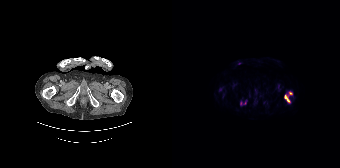
Findings: Coordinates are pixels of the whole 340×168 image, on the PET (right) panel. (showing 3 of 4 foci) PSMA-avid tumor lesion bounding box (x1, y1, x2, y2): x1=284 y1=95 x2=289 y2=102. Small PSMA-avid foci (2 to 4 PET voxels across) near (center x, center y): (290, 93) / (240, 103).
Technique: Left: CT. Right: PSMA PET, same axial level, [18F]PSMA-1007 tracer.